Technique: Paired axial CT (left) and PSMA PET (right), 18F-PSMA tracer. acquired on Siemens Biograph mCT Flow 20. slice 35 of 377. PET matrix 200×200, 4.1 mm in-plane voxel size.
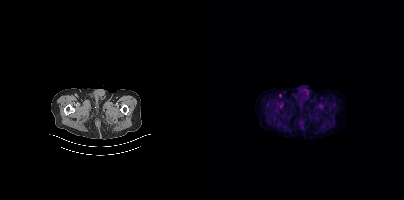
Findings: Negative for PSMA-avid disease on this slice.